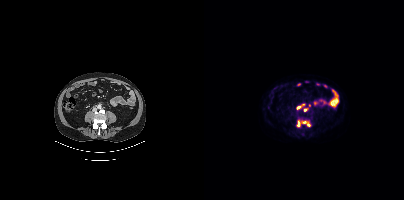
Coordinates are pixels of the whole 404×200 image, on the PET (right) panel. (showing 3 of 4 foci) PSMA-avid tumor lesion bounding boxes (x0,y0,x1,y1): [297,120,310,126]; [296,104,304,109]; [303,108,308,111].
modality: PSMA PET/CT | tracer: [18F]PSMA-1007 | view: axial | PET matrix: 200×200